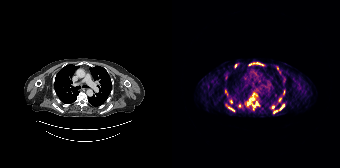
Technique: Left: CT. Right: PSMA PET, same axial level, 68Ga tracer. acquired on Siemens Biograph 64-4R TruePoint.
Findings: Coordinates are pixels of the whole 340×168 image, on the PET (right) panel. (showing 14 of 17 foci) PSMA-avid tumor lesion bounding boxes (x0, y0)-(x1, y1): (247, 98)-(254, 105); (253, 102)-(258, 107); (228, 107)-(234, 111); (280, 104)-(284, 109); (257, 63)-(262, 65). Small PSMA-avid foci (2 to 4 PET voxels across) near (center x, center y): (230, 100); (272, 107); (235, 65); (275, 111); (277, 67); (253, 94); (239, 105); (249, 64); (279, 99).